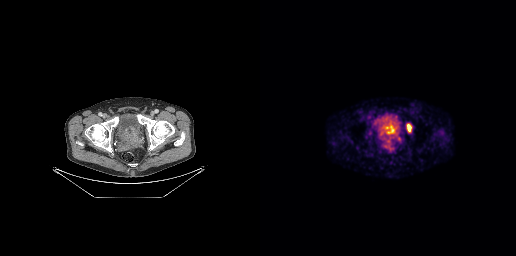
Coordinates are pixels of the whole 516×256 image, on the PET (right) panel. PSMA-avid tumor lesion bounding boxes (x0, y0)-(x1, y1): (383, 123)-(400, 140) | (406, 124)-(411, 131). Two-panel axial: CT | PSMA PET, 68Ga-PSMA tracer. Slice 62 of 263. PET matrix 256×256, 2.7 mm in-plane voxel size.